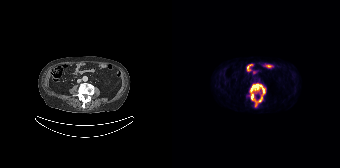
Two-panel axial: CT | PSMA PET, [18F]PSMA-1007 tracer.
Coordinates are pixels of the whole 340×168 image, on the PET (right) panel. PSMA-avid tumor lesion bounding boxes:
| # | x0 | y0 | x1 | y1 |
|---|---|---|---|---|
| 1 | 250 | 83 | 265 | 106 |